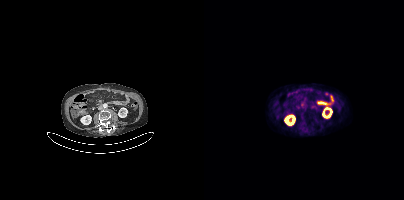
Left: CT. Right: PSMA PET, same axial level, 18F tracer. Acquired on Siemens Biograph mCT Flow 20. Slice 170 of 425. PET matrix 200×200, 4.1 mm in-plane voxel size. No tumor lesions annotated on this slice.